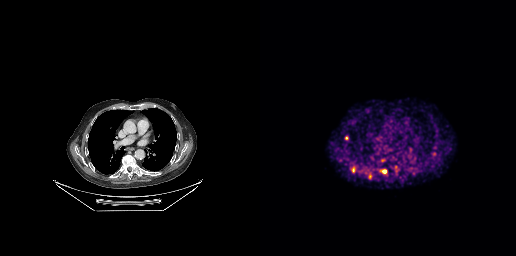
Two-panel axial: CT | PSMA PET, [68Ga]Ga-PSMA-11 tracer. PET matrix 256×256, 2.7 mm in-plane voxel size.
Coordinates are pixels of the whole 516×256 image, on the PET (right) panel. PSMA-avid tumor lesion bounding boxes (partial; 1 more focus not listed):
| # | x0 | y0 | x1 | y1 |
|---|---|---|---|---|
| 1 | 368 | 174 | 372 | 178 |
Small PSMA-avid foci (2 to 4 PET voxels across) near (center x, center y): (346, 137); (390, 149); (435, 147); (396, 167); (382, 160); (353, 169); (383, 171).